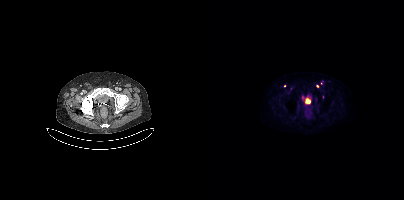
Coordinates are pixels of the whole 404×200 image, on the PET (right) panel. (showing 2 of 3 foci) Small PSMA-avid foci (2 to 4 PET voxels across) near (center x, center y): (284, 85) | (317, 85).